modality: PSMA PET/CT | tracer: 18F | view: axial
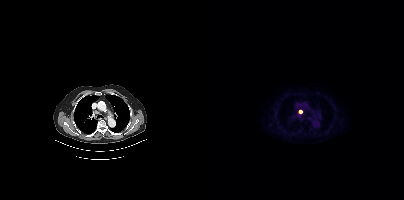
Coordinates are pixels of the whole 404×200 image, on the PET (right) panel. PSMA-avid tumor lesion bounding box (x0,y0,x1,y1): [298,110,302,114].